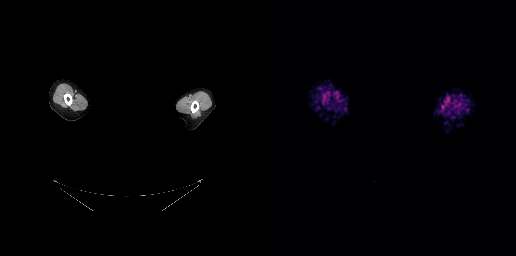
{"modality":"PSMA PET/CT","view":"axial","tracer":"18F-PSMA","image_size":[516,256],"boxes_on":"pet_panel","coord_format":"x0,y0,x1,y1","redaction":"head region blacked out before release","psma_avid_lesions":false}